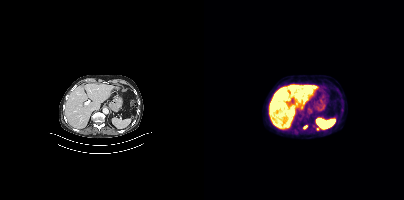
modality: PSMA PET/CT | tracer: 18F-PSMA | view: axial | PET matrix: 200×200
Coordinates are pixels of the whole 404×200 image, on the PET (right) panel. PSMA-avid tumor lesion bounding box (x1, y1, x2, y2): x1=316 y1=127 x2=320 y2=130. Small PSMA-avid focus (2 to 4 PET voxels across) near (center x, center y): (305, 127).